Technique: Paired axial CT (left) and PSMA PET (right), 18F-PSMA tracer. acquired on Siemens Biograph mCT Flow 20. slice position z = -1505 mm.
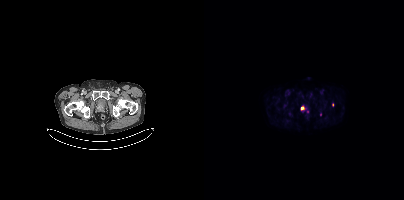
Findings: Coordinates are pixels of the whole 404×200 image, on the PET (right) panel. (showing 2 of 3 foci) Small PSMA-avid foci (2 to 4 PET voxels across) near (center x, center y): (302, 108), (307, 110).